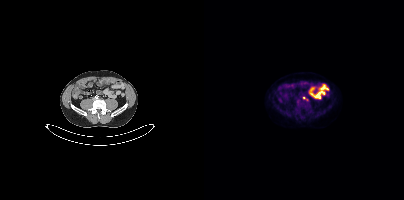
Coordinates are pixels of the whole 404×200 image, on the PET (right) panel. (showing 1 of 2 foci) Small PSMA-avid focus (2 to 4 PET voxels across) near (center x, center y): (304, 98).
modality: PSMA PET/CT | tracer: 18F | view: axial